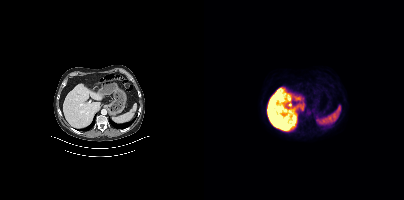
Findings: No PSMA-avid tumor lesions on this slice.
Technique: Left: CT. Right: PSMA PET, same axial level, 18F tracer. slice 246 of 442.